- Left: CT. Right: PSMA PET, same axial level, [18F]PSMA-1007 tracer
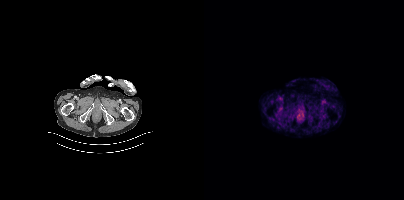
Findings: This slice has no annotated PSMA-avid lesion.